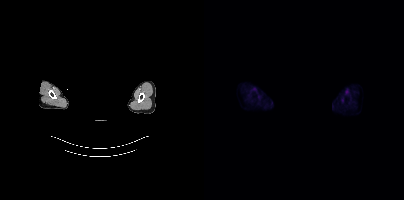
Technique: Two-panel axial: CT | PSMA PET, 18F-PSMA tracer. slice position z = 598 mm.
Note: The head region is masked for de-identification.
Findings: This slice has no annotated PSMA-avid lesion.